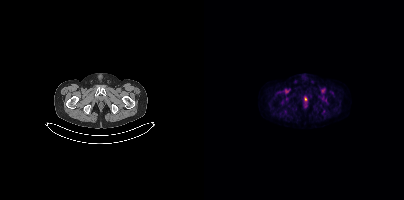
- Paired axial CT (left) and PSMA PET (right), [18F]PSMA-1007 tracer
- slice position z = -1538 mm
- PET matrix 200×200, 4.1 mm in-plane voxel size
Findings: Coordinates are pixels of the whole 404×200 image, on the PET (right) panel. Small PSMA-avid focus (2 to 4 PET voxels across) near (center x, center y): (305, 98).